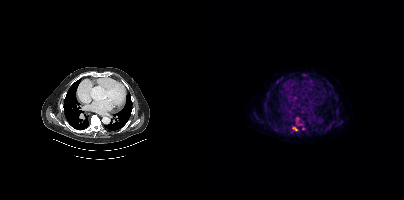
{"modality":"PSMA PET/CT","view":"axial","tracer":"18F","image_size":[404,200],"boxes_on":"pet_panel","coord_format":"x0,y0,x1,y1","partial":true,"lesion_bboxes":[[292,127,297,130]],"small_foci_centers":[[304,74],[303,128]]}